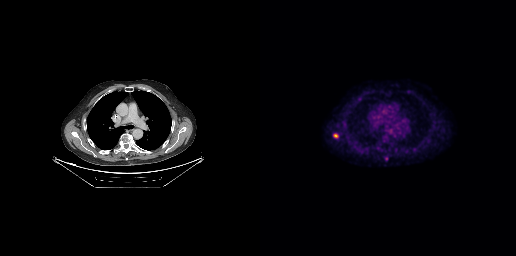
Coordinates are pixels of the whole 516×256 image, on the PET (right) panel. PSMA-avid tumor lesion bounding box (x1, y1, x2, y2): x1=333 y1=133 x2=338 y2=138. Small PSMA-avid focus (2 to 4 PET voxels across) near (center x, center y): (359, 99).